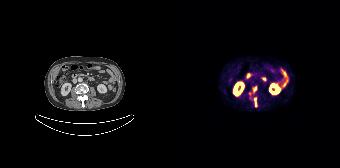
Technique: Paired axial CT (left) and PSMA PET (right), [68Ga]Ga-PSMA-11 tracer. acquired on Siemens Biograph 64-4R TruePoint.
Findings: Coordinates are pixels of the whole 340×168 image, on the PET (right) panel. PSMA-avid tumor lesion bounding boxes (x0, y0)-(x1, y1): (254, 98)-(256, 106); (254, 87)-(256, 91).